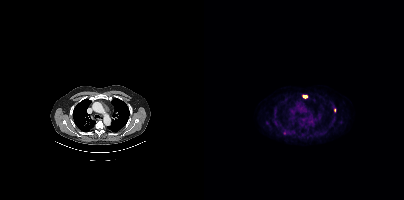
Coordinates are pixels of the whole 404×200 image, on the PET (right) panel. PSMA-avid tumor lesion bounding box (x1, y1, x2, y2): x1=303 y1=95 x2=307 y2=98. Small PSMA-avid focus (2 to 4 PET voxels across) near (center x, center y): (334, 110).
modality: PSMA PET/CT | tracer: 18F-PSMA | view: axial